- Left: CT. Right: PSMA PET, same axial level, 68Ga-PSMA tracer
- slice 130 of 444
- PET matrix 200×200, 4.1 mm in-plane voxel size
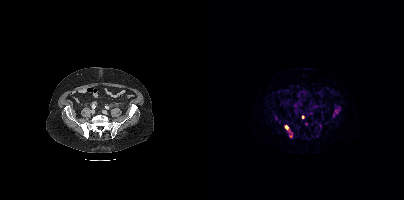
Findings: Coordinates are pixels of the whole 404×200 image, on the PET (right) panel. (showing 5 of 6 foci) PSMA-avid tumor lesion bounding box (x0,y0,x1,y1): [285,125,288,129]. Small PSMA-avid foci (2 to 4 PET voxels across) near (center x, center y): (336, 111); (303, 116); (333, 115); (290, 136).